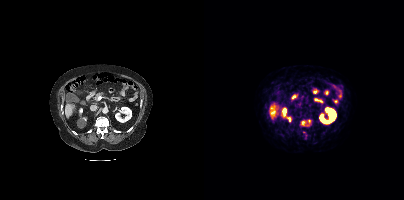
{"modality":"PSMA PET/CT","view":"axial","tracer":"68Ga","image_size":[404,200],"boxes_on":"pet_panel","coord_format":"x0,y0,x1,y1","partial":true,"lesion_bboxes":[[301,119,311,126]]}